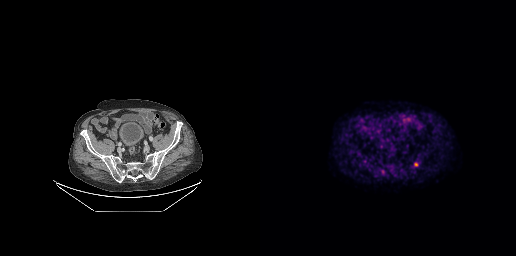
- Left: CT. Right: PSMA PET, same axial level, [18F]PSMA-1007 tracer
- acquired on GE Discovery 690
- slice 106 of 299
Findings: Coordinates are pixels of the whole 516×256 image, on the PET (right) panel. PSMA-avid tumor lesion bounding box (x0, y0)-(x1, y1): (414, 162)-(418, 166).